Two-panel axial: CT | PSMA PET, 18F tracer. Acquired on Siemens Biograph mCT Flow 20. Slice position z = -682 mm.
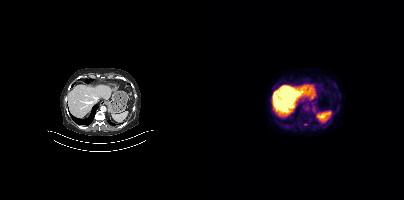
Coordinates are pixels of the whole 404×200 image, on the PET (right) panel. Small PSMA-avid focus (2 to 4 PET voxels across) near (center x, center y): (305, 124).